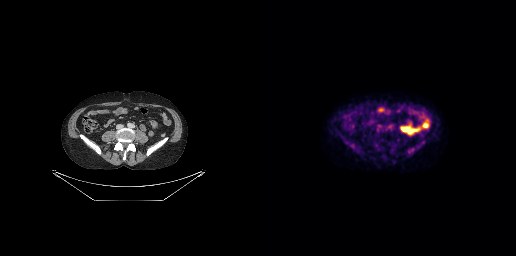
Findings: No PSMA-avid tumor lesions on this slice.
Technique: Left: CT. Right: PSMA PET, same axial level, 18F-PSMA tracer. slice position z = -564 mm.